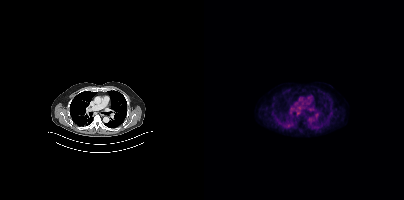
{"image_size":[404,200],"boxes_on":"pet_panel","coord_format":"x0,y0,x1,y1","psma_avid_lesions":false,"modality":"PSMA PET/CT","view":"axial","tracer":"18F-PSMA"}